Paired axial CT (left) and PSMA PET (right), [18F]PSMA-1007 tracer. Acquired on GE Discovery 690. PET matrix 256×256, 2.7 mm in-plane voxel size.
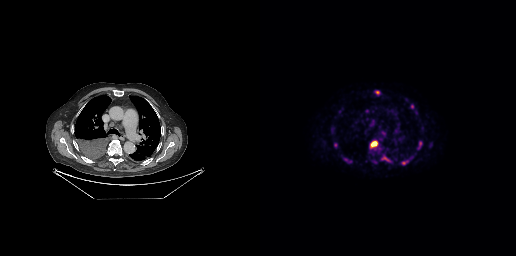
Coordinates are pixels of the whole 516×256 image, on the PET (right) panel. PSMA-avid tumor lesion bounding boxes:
| # | x0 | y0 | x1 | y1 |
|---|---|---|---|---|
| 1 | 370 | 141 | 378 | 148 |
| 2 | 382 | 157 | 388 | 160 |
| 3 | 365 | 109 | 369 | 112 |
Small PSMA-avid foci (2 to 4 PET voxels across) near (center x, center y): (335, 144); (412, 106); (403, 163); (377, 92); (420, 143); (345, 159).